Any black rectangle over the head is a privacy mask, not anatomy. Two-panel axial: CT | PSMA PET, 68Ga-PSMA tracer. PET matrix 168×168, 4.1 mm in-plane voxel size.
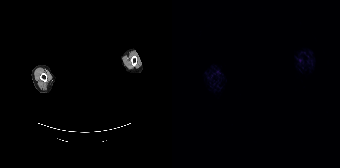
No PSMA-avid tumor lesions on this slice.